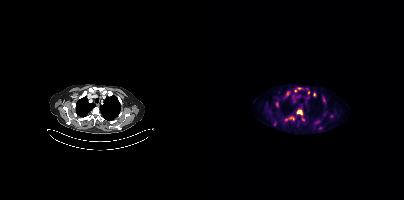
Coordinates are pixels of the whole 404×200 image, on the PET (right) panel. (showing 10 of 12 foci) PSMA-avid tumor lesion bounding boxes (x1, y1, x2, y2): x1=297 y1=110 x2=302 y2=114 | x1=322 y1=96 x2=325 y2=101 | x1=290 y1=117 x2=294 y2=119. Small PSMA-avid foci (2 to 4 PET voxels across) near (center x, center y): (287, 92) | (314, 94) | (277, 103) | (295, 91) | (308, 92) | (299, 88) | (306, 88). Paired axial CT (left) and PSMA PET (right), 18F tracer. Acquired on Siemens Biograph mCT Flow 20. Slice position z = -450 mm. PET matrix 200×200, 4.1 mm in-plane voxel size.